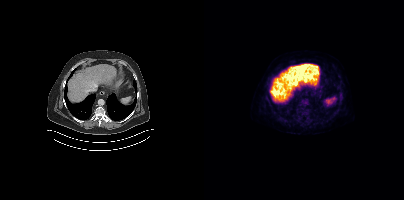
Technique: Paired axial CT (left) and PSMA PET (right), 18F-PSMA tracer. slice position z = -357 mm. PET matrix 200×200, 4.1 mm in-plane voxel size.
Findings: Coordinates are pixels of the whole 404×200 image, on the PET (right) panel. PSMA-avid tumor lesion bounding box (x1, y1, x2, y2): x1=338 y1=94 x2=343 y2=99.